- Two-panel axial: CT | PSMA PET, 18F tracer
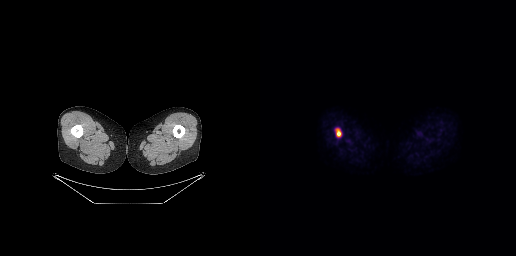
Findings: Coordinates are pixels of the whole 516×256 image, on the PET (right) panel. PSMA-avid tumor lesion bounding box (x1, y1, x2, y2): x1=336 y1=128 x2=341 y2=136.